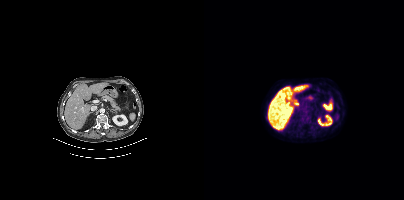
Findings: Negative for PSMA-avid disease on this slice.
- Two-panel axial: CT | PSMA PET, [18F]PSMA-1007 tracer
- acquired on Siemens Biograph mCT Flow 20